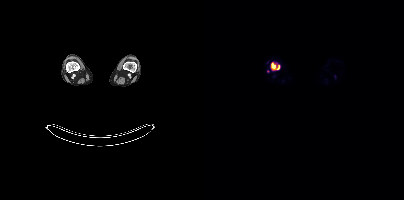
{"image_size":[404,200],"boxes_on":"pet_panel","coord_format":"x0,y0,x1,y1","partial":true,"lesion_bboxes":[[271,62,279,70]],"modality":"PSMA PET/CT","view":"axial","tracer":"[18F]PSMA-1007"}